- Paired axial CT (left) and PSMA PET (right), 18F-PSMA tracer
- acquired on Siemens Biograph mCT Flow 20
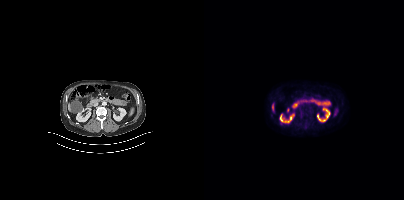
Findings: Negative for PSMA-avid disease on this slice.